Technique: Left: CT. Right: PSMA PET, same axial level, [18F]PSMA-1007 tracer.
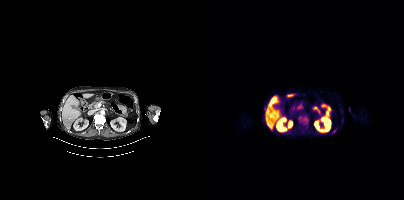
Findings: Coordinates are pixels of the whole 404×200 image, on the PET (right) panel. PSMA-avid tumor lesion bounding box (x1, y1, x2, y2): x1=299 y1=116 x2=308 y2=123. Small PSMA-avid focus (2 to 4 PET voxels across) near (center x, center y): (334, 131).